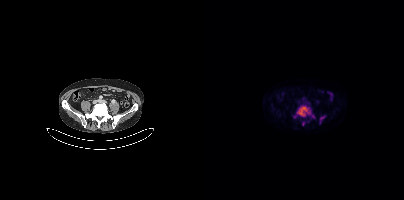
{"modality":"PSMA PET/CT","view":"axial","tracer":"18F","image_size":[404,200],"boxes_on":"pet_panel","coord_format":"x0,y0,x1,y1","lesion_bboxes":[[296,105,314,117],[320,116,324,123]],"small_foci_centers":[[303,123],[294,116]]}